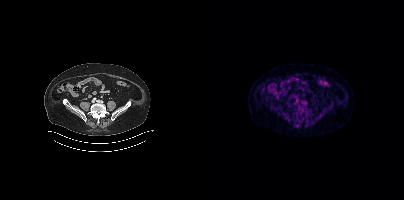
Findings: No PSMA-avid tumor lesions on this slice.
- Two-panel axial: CT | PSMA PET, 18F tracer
- acquired on Siemens Biograph mCT Flow 20